Left: CT. Right: PSMA PET, same axial level, [18F]PSMA-1007 tracer.
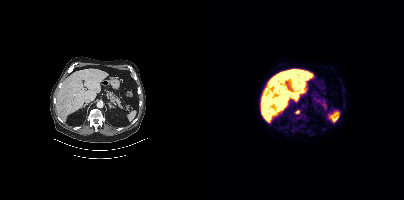
Coordinates are pixels of the whole 404×200 image, on the PET (right) panel. PSMA-avid tumor lesion bounding boxes:
| # | x0 | y0 | x1 | y1 |
|---|---|---|---|---|
| 1 | 295 | 110 | 299 | 113 |